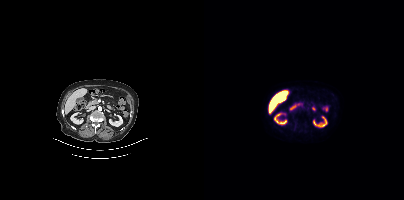
No PSMA-avid tumor lesions on this slice. Paired axial CT (left) and PSMA PET (right), 18F-PSMA tracer. PET matrix 200×200, 4.1 mm in-plane voxel size.